Two-panel axial: CT | PSMA PET, 18F-PSMA tracer. Acquired on GE Discovery 690. The head region is masked for de-identification.
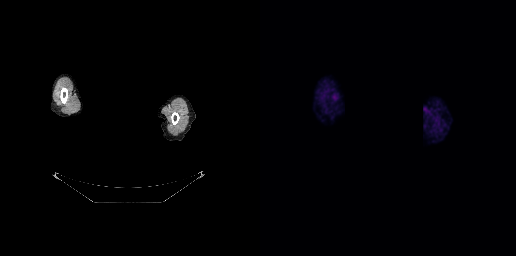
This slice has no annotated PSMA-avid lesion.